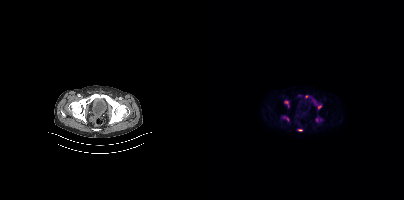
Findings: Coordinates are pixels of the whole 404×200 image, on the PET (right) panel. (showing 7 of 8 foci) PSMA-avid tumor lesion bounding boxes (x0, y0)-(x1, y1): (316, 118)-(318, 122) / (298, 129)-(302, 131). Small PSMA-avid foci (2 to 4 PET voxels across) near (center x, center y): (286, 102) / (319, 106) / (306, 96) / (287, 119) / (320, 119).
Technique: Two-panel axial: CT | PSMA PET, 18F-PSMA tracer. PET matrix 200×200, 4.1 mm in-plane voxel size.